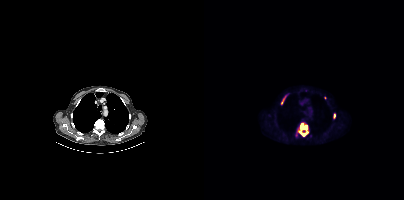
- Paired axial CT (left) and PSMA PET (right), 18F-PSMA tracer
- slice position z = 87 mm
- PET matrix 200×200, 4.1 mm in-plane voxel size
Findings: Coordinates are pixels of the whole 404×200 image, on the PET (right) panel. (showing 3 of 4 foci) PSMA-avid tumor lesion bounding boxes (x1, y1, x2, y2): x1=300 y1=123 x2=308 y2=136; x1=281 y1=96 x2=285 y2=103; x1=334 y1=113 x2=335 y2=117.